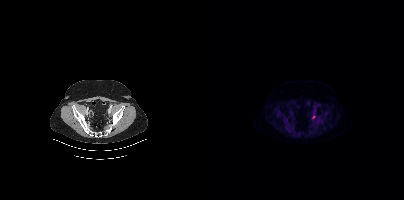
Coordinates are pixels of the whole 404×200 image, on the PET (right) panel. Small PSMA-avid focus (2 to 4 PET voxels across) near (center x, center y): (313, 116). Paired axial CT (left) and PSMA PET (right), 18F-PSMA tracer. PET matrix 200×200, 4.1 mm in-plane voxel size.